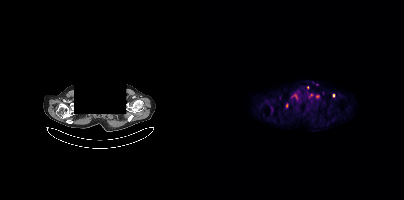
- Left: CT. Right: PSMA PET, same axial level, 18F tracer
- slice 325 of 381
- PET matrix 200×200, 4.1 mm in-plane voxel size
- a rectangular block over the head has been blanked out for de-identification
Findings: Coordinates are pixels of the whole 404×200 image, on the PET (right) panel. (showing 7 of 8 foci) PSMA-avid tumor lesion bounding boxes (x0,y0,x1,y1): [309,93,313,97] [292,94,297,98] [286,103,288,107]. Small PSMA-avid foci (2 to 4 PET voxels across) near (center x, center y): (333, 95) (317, 96) (316, 84) (307, 87).